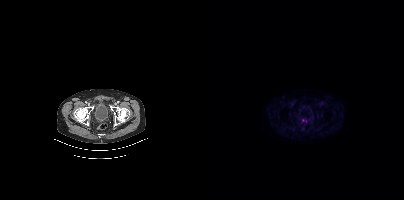
{"modality":"PSMA PET/CT","view":"axial","tracer":"18F-PSMA","image_size":[404,200],"boxes_on":"pet_panel","coord_format":"x0,y0,x1,y1","lesion_bboxes":[[303,119,307,123]]}